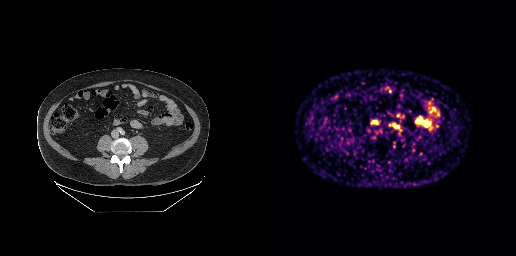
{"modality":"PSMA PET/CT","view":"axial","tracer":"[68Ga]Ga-PSMA-11","image_size":[516,256],"boxes_on":"pet_panel","coord_format":"x0,y0,x1,y1","psma_avid_lesions":false}